Two-panel axial: CT | PSMA PET, 68Ga-PSMA tracer. Slice 22 of 195.
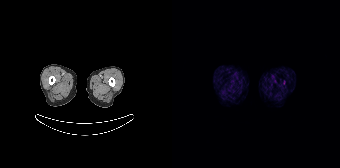
No tumor lesions annotated on this slice.